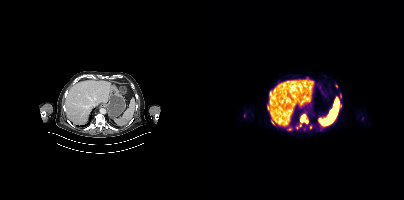
Findings: Coordinates are pixels of the whole 404×200 image, on the PET (right) panel. (showing 9 of 11 foci) PSMA-avid tumor lesion bounding boxes (x1, y1, x2, y2): x1=300 y1=114 x2=308 y2=123 | x1=267 y1=105 x2=268 y2=110 | x1=269 y1=91 x2=271 y2=95. Small PSMA-avid foci (2 to 4 PET voxels across) near (center x, center y): (289, 129) | (273, 122) | (300, 125) | (340, 95) | (310, 127) | (336, 86).
- Two-panel axial: CT | PSMA PET, [18F]PSMA-1007 tracer
- acquired on Siemens Biograph mCT Flow 20
- PET matrix 200×200, 4.1 mm in-plane voxel size